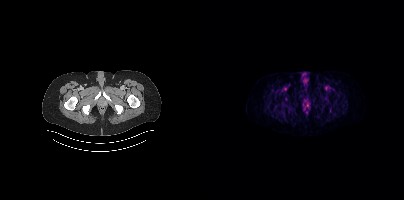
Findings: No tumor lesions annotated on this slice.
Technique: Two-panel axial: CT | PSMA PET, 18F tracer.